Technique: Paired axial CT (left) and PSMA PET (right), 18F tracer.
Note: Face de-identified by blanking a block of the head.
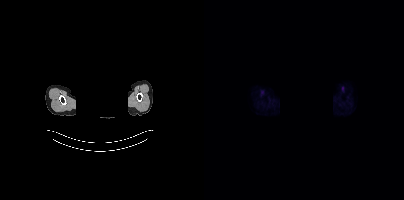
Findings: No PSMA-avid tumor lesions on this slice.